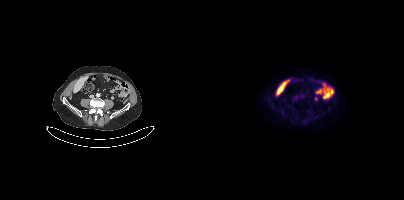
Technique: Paired axial CT (left) and PSMA PET (right), 18F-PSMA tracer. slice position z = -773 mm. PET matrix 200×200, 4.1 mm in-plane voxel size.
Findings: This slice has no annotated PSMA-avid lesion.